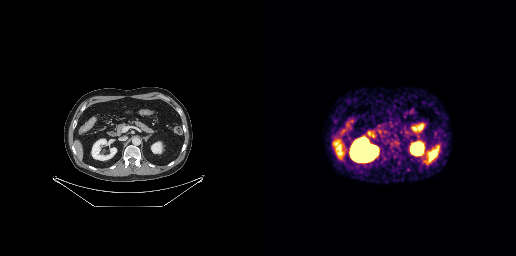
This slice has no annotated PSMA-avid lesion.